Technique: Left: CT. Right: PSMA PET, same axial level, 18F-PSMA tracer. acquired on Siemens Biograph mCT Flow 20. slice position z = 422 mm. PET matrix 200×200, 4.1 mm in-plane voxel size.
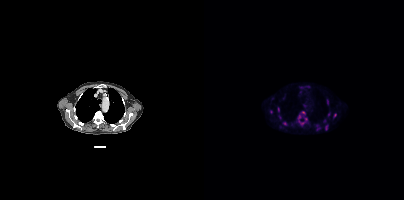
Findings: Coordinates are pixels of the whole 404×200 image, on the PET (right) panel. (showing 8 of 10 foci) PSMA-avid tumor lesion bounding boxes (x1, y1, x2, y2): x1=298 y1=115 x2=305 y2=125 | x1=334 y1=113 x2=336 y2=117. Small PSMA-avid foci (2 to 4 PET voxels across) near (center x, center y): (285, 123) | (306, 119) | (303, 113) | (327, 103) | (278, 109) | (328, 114).